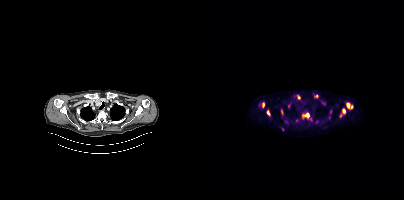
Paired axial CT (left) and PSMA PET (right), [18F]PSMA-1007 tracer. Acquired on Siemens Biograph mCT Flow 20. Slice 294 of 401. PET matrix 200×200, 4.1 mm in-plane voxel size.
Coordinates are pixels of the whole 404×200 image, on the PET (right) panel. PSMA-avid tumor lesion bounding boxes (partial; 3 more foci not listed):
| # | x0 | y0 | x1 | y1 |
|---|---|---|---|---|
| 1 | 340 | 108 | 345 | 117 |
| 2 | 346 | 102 | 352 | 109 |
| 3 | 303 | 113 | 309 | 117 |
| 4 | 288 | 103 | 291 | 108 |
| 5 | 297 | 95 | 300 | 99 |
| 6 | 267 | 110 | 270 | 115 |
| 7 | 314 | 94 | 318 | 97 |
| 8 | 262 | 103 | 264 | 107 |
Small PSMA-avid foci (2 to 4 PET voxels across) near (center x, center y): (281, 111); (296, 120); (282, 129).